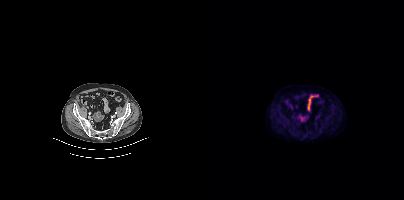
Findings: No PSMA-avid tumor lesions on this slice.
- Two-panel axial: CT | PSMA PET, 18F-PSMA tracer
- acquired on Siemens Biograph mCT Flow 20
- slice position z = -1408 mm
- PET matrix 200×200, 4.1 mm in-plane voxel size